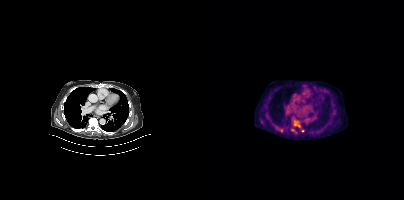
Paired axial CT (left) and PSMA PET (right), [18F]PSMA-1007 tracer. Acquired on Siemens Biograph mCT Flow 20. Coordinates are pixels of the whole 404×200 image, on the PET (right) panel. (showing 2 of 3 foci) PSMA-avid tumor lesion bounding box (x1, y1, x2, y2): x1=296 y1=123 x2=300 y2=127. Small PSMA-avid focus (2 to 4 PET voxels across) near (center x, center y): (302, 130).